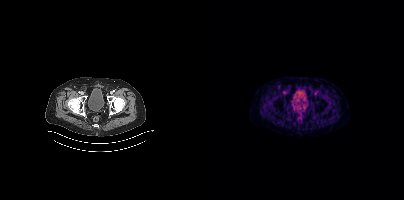
modality: PSMA PET/CT | tracer: [18F]PSMA-1007 | view: axial
Negative for PSMA-avid disease on this slice.